- Paired axial CT (left) and PSMA PET (right), [18F]PSMA-1007 tracer
- acquired on GE Discovery 690
- slice position z = -1127 mm
- PET matrix 256×256, 2.7 mm in-plane voxel size
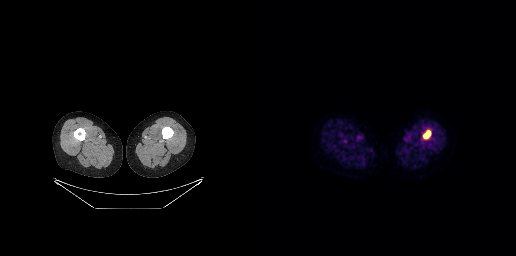
Findings: Coordinates are pixels of the whole 516×256 image, on the PET (right) panel. PSMA-avid tumor lesion bounding box (x0, y0)-(x1, y1): (423, 130)-(430, 138).